Left: CT. Right: PSMA PET, same axial level, 18F-PSMA tracer. Slice position z = 38 mm.
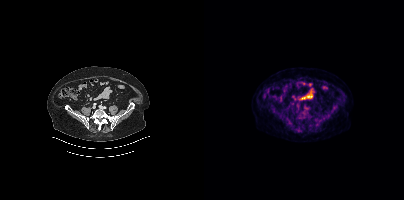
This slice has no annotated PSMA-avid lesion.